- Paired axial CT (left) and PSMA PET (right), 18F-PSMA tracer
- slice 181 of 263
- PET matrix 256×256, 2.7 mm in-plane voxel size
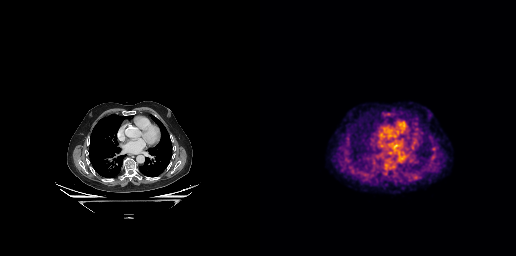
Findings: No PSMA-avid tumor lesions on this slice.